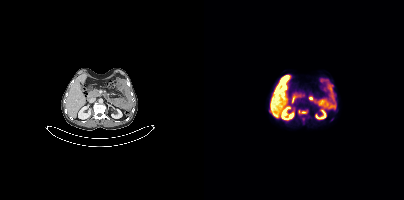
Left: CT. Right: PSMA PET, same axial level, [18F]PSMA-1007 tracer. Acquired on Siemens Biograph mCT Flow 20. Slice position z = -1246 mm. PET matrix 200×200, 4.1 mm in-plane voxel size.
Coordinates are pixels of the whole 404×200 image, on the PET (right) panel. PSMA-avid tumor lesion bounding boxes:
| # | x0 | y0 | x1 | y1 |
|---|---|---|---|---|
| 1 | 298 | 110 | 306 | 113 |